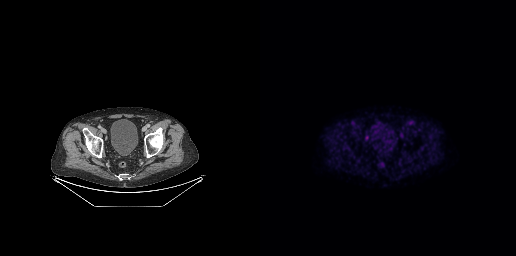
Negative for PSMA-avid disease on this slice.